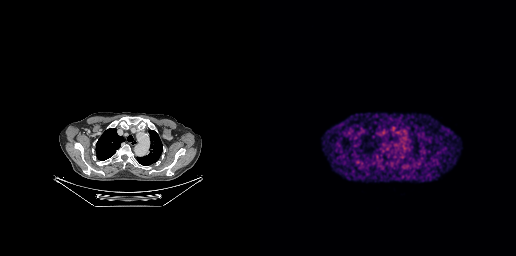
{"modality":"PSMA PET/CT","view":"axial","tracer":"68Ga-PSMA","image_size":[516,256],"boxes_on":"pet_panel","coord_format":"x0,y0,x1,y1","psma_avid_lesions":false}